Paired axial CT (left) and PSMA PET (right), [18F]PSMA-1007 tracer. PET matrix 200×200, 4.1 mm in-plane voxel size.
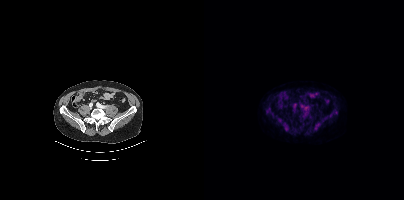
Negative for PSMA-avid disease on this slice.